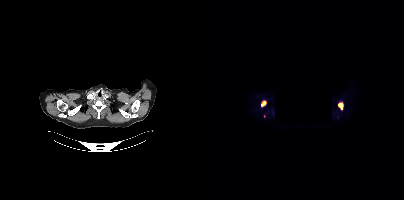
Some pixels were blanked for anonymization. Left: CT. Right: PSMA PET, same axial level, 18F tracer. Coordinates are pixels of the whole 404×200 image, on the PET (right) panel. (showing 2 of 3 foci) PSMA-avid tumor lesion bounding boxes (x0,y0,x1,y1): [338,102,343,109] [261,100,266,106].